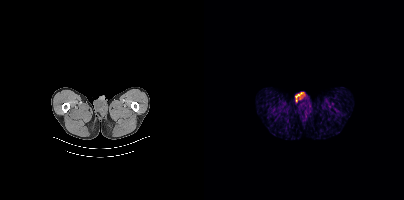
- Left: CT. Right: PSMA PET, same axial level, 18F tracer
- acquired on Siemens Biograph mCT Flow 20
Findings: No tumor lesions annotated on this slice.